- Left: CT. Right: PSMA PET, same axial level, [18F]PSMA-1007 tracer
- acquired on Siemens Biograph mCT Flow 20
- slice position z = -1188 mm
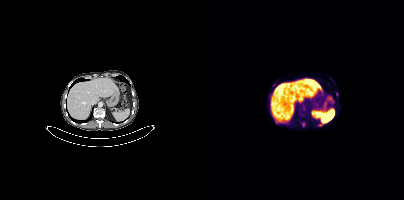
Findings: Only PSMA-avid lesion pieces thinner than 2 PET voxels on this slice (not listed).